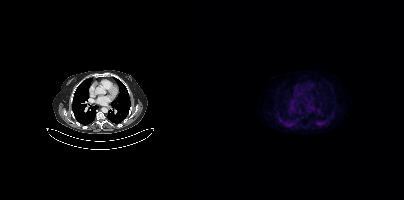
Findings: No tumor lesions annotated on this slice.
- Paired axial CT (left) and PSMA PET (right), [18F]PSMA-1007 tracer
- acquired on Siemens Biograph mCT Flow 20
- PET matrix 200×200, 4.1 mm in-plane voxel size